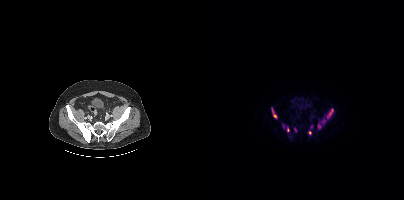
modality: PSMA PET/CT | tracer: [18F]PSMA-1007 | view: axial
Coordinates are pixels of the whole 404×200 image, on the PET (right) panel. PSMA-avid tumor lesion bounding boxes (x0, y0)-(x1, y1): (327, 108)-(333, 118) / (271, 108)-(277, 118). Small PSMA-avid foci (2 to 4 PET voxels across) near (center x, center y): (319, 125) / (288, 129) / (310, 132) / (323, 121) / (294, 129).